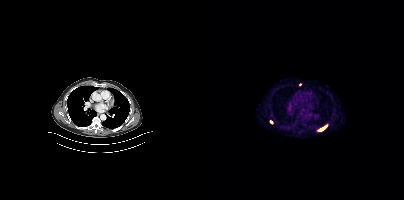
Coordinates are pixels of the whole 404×200 image, on the PET (right) panel. (showing 3 of 4 foci) PSMA-avid tumor lesion bounding box (x1, y1, x2, y2): x1=320 y1=127 x2=324 y2=130. Small PSMA-avid foci (2 to 4 PET voxels across) near (center x, center y): (271, 122) / (326, 125).